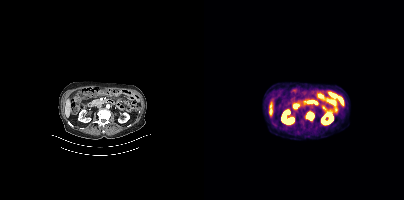
Two-panel axial: CT | PSMA PET, 18F-PSMA tracer. Slice 186 of 397. PET matrix 200×200, 4.1 mm in-plane voxel size.
Coordinates are pixels of the whole 404×200 image, on the PET (right) panel. PSMA-avid tumor lesion bounding boxes:
| # | x0 | y0 | x1 | y1 |
|---|---|---|---|---|
| 1 | 307 | 113 | 313 | 119 |